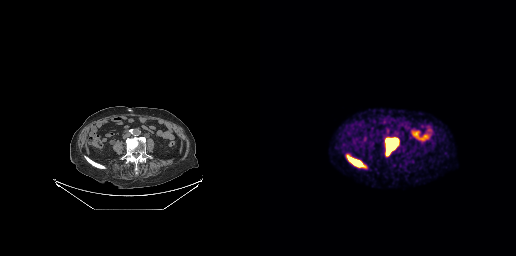
Paired axial CT (left) and PSMA PET (right), [18F]PSMA-1007 tracer. Slice position z = -500 mm. Coordinates are pixels of the whole 516×256 image, on the PET (right) panel. PSMA-avid tumor lesion bounding boxes (x1, y1, x2, y2): x1=385 y1=137 x2=399 y2=155 / x1=347 y1=155 x2=363 y2=166.